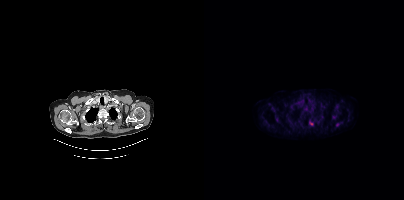
Coordinates are pixels of the whole 404×200 image, on the PET (right) panel. PSMA-avid tumor lesion bounding box (x0, y0)-(x1, y1): (309, 122)-(313, 125). Left: CT. Right: PSMA PET, same axial level, 18F tracer. Slice position z = -972 mm. PET matrix 200×200, 4.1 mm in-plane voxel size.